Paired axial CT (left) and PSMA PET (right), [18F]PSMA-1007 tracer. Acquired on Siemens Biograph mCT Flow 20. Slice 239 of 413.
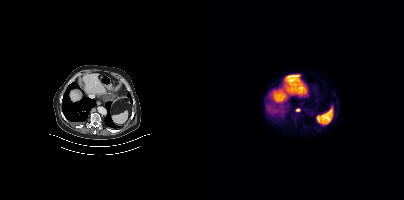
Coordinates are pixels of the whole 404×200 image, on the PET (right) panel. Small PSMA-avid focus (2 to 4 PET voxels across) near (center x, center y): (297, 110).